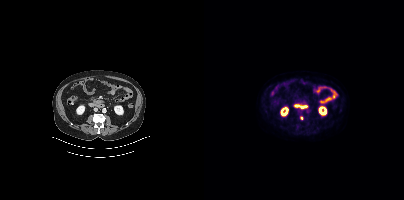
{"modality":"PSMA PET/CT","view":"axial","tracer":"18F-PSMA","image_size":[404,200],"boxes_on":"pet_panel","coord_format":"x0,y0,x1,y1","lesion_bboxes":[],"small_foci_centers":[[301,118]]}